Technique: Two-panel axial: CT | PSMA PET, 68Ga-PSMA tracer. acquired on GE Discovery 690. PET matrix 256×256, 2.7 mm in-plane voxel size.
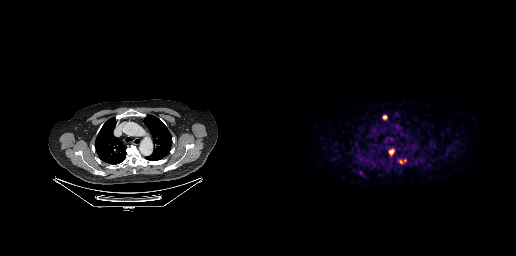
Findings: Coordinates are pixels of the whole 516×256 image, on the PET (right) panel. (showing 2 of 3 foci) PSMA-avid tumor lesion bounding boxes (x1, y1, x2, y2): x1=383 y1=115 x2=386 y2=119 / x1=389 y1=150 x2=393 y2=153.